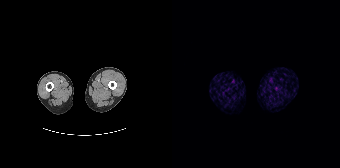
Negative for PSMA-avid disease on this slice.
modality: PSMA PET/CT | tracer: [68Ga]Ga-PSMA-11 | view: axial